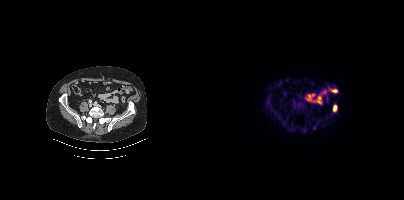
Coordinates are pixels of the whole 404×200 image, on the PET (right) panel. PSMA-avid tumor lesion bounding box (x0,y0,x1,y1): [333,104,337,111].